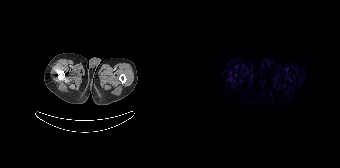
This slice has no annotated PSMA-avid lesion.